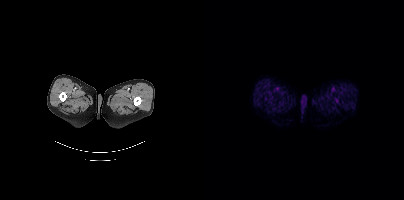
This slice has no annotated PSMA-avid lesion.